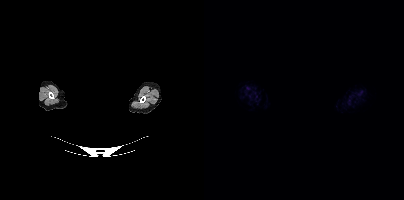
Head region blanked for anonymization (face removed). Paired axial CT (left) and PSMA PET (right), 18F tracer. Slice 392 of 405. PET matrix 200×200, 4.1 mm in-plane voxel size. No tumor lesions annotated on this slice.